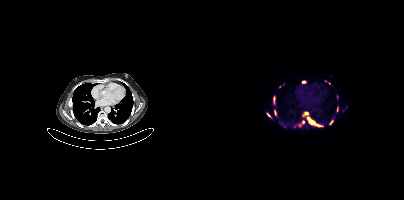
modality: PSMA PET/CT | tracer: 18F | view: axial
Coordinates are pixels of the whole 404×200 image, on the PET (right) panel. (showing 13 of 18 foci) PSMA-avid tumor lesion bounding boxes (x0, y0)-(x1, y1): (307, 117)-(320, 126); (298, 121)-(304, 127); (302, 112)-(307, 116); (336, 106)-(338, 112); (329, 120)-(333, 124); (274, 111)-(276, 115); (267, 113)-(270, 117); (273, 97)-(274, 102). Small PSMA-avid foci (2 to 4 PET voxels across) near (center x, center y): (294, 126); (303, 81); (325, 80); (279, 86); (281, 123).